modality: PSMA PET/CT | tracer: [68Ga]Ga-PSMA-11 | view: axial | PET matrix: 168×168
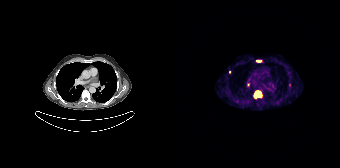
Coordinates are pixels of the whole 340×168 image, on the PET (right) panel. (showing 4 of 5 foci) PSMA-avid tumor lesion bounding box (x1, y1, x2, y2): x1=254 y1=91 x2=260 y2=97. Small PSMA-avid foci (2 to 4 PET voxels across) near (center x, center y): (258, 60) / (289, 84) / (248, 84).